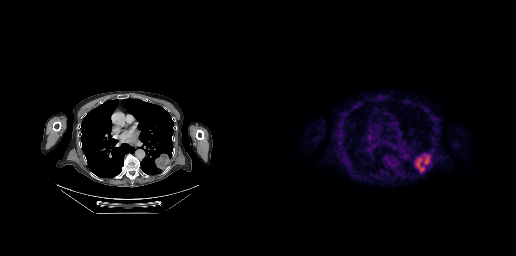
Technique: Two-panel axial: CT | PSMA PET, 18F-PSMA tracer. acquired on GE Discovery 690. slice position z = -303 mm. PET matrix 256×256, 2.7 mm in-plane voxel size.
Findings: Coordinates are pixels of the whole 516×256 image, on the PET (right) panel. PSMA-avid tumor lesion bounding box (x0,y0,x1,y1): [415,154,430,172].